- Two-panel axial: CT | PSMA PET, 68Ga-PSMA tracer
- acquired on Siemens Biograph mCT Flow 20
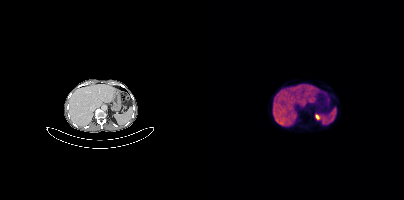
Findings: No tumor lesions annotated on this slice.